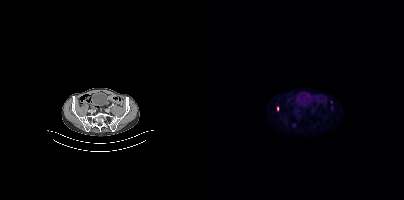
{"image_size":[404,200],"boxes_on":"pet_panel","coord_format":"x0,y0,x1,y1","lesion_bboxes":[],"small_foci_centers":[[277,108]],"modality":"PSMA PET/CT","view":"axial","tracer":"18F-PSMA"}